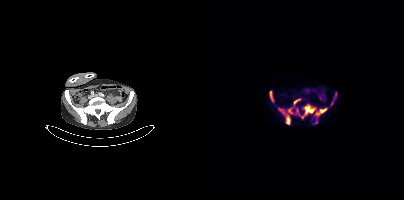
{"modality":"PSMA PET/CT","view":"axial","tracer":"18F-PSMA","image_size":[404,200],"boxes_on":"pet_panel","coord_format":"x0,y0,x1,y1","partial":true,"lesion_bboxes":[[278,107,292,124],[301,104,316,118],[314,108,327,124],[270,91,274,102],[330,92,337,106],[294,99,300,104]],"small_foci_centers":[[297,110]]}